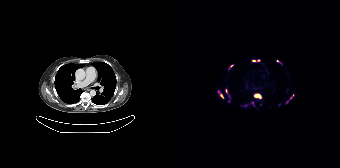
Findings: Coordinates are pixels of the whole 340×168 image, on the PET (right) panel. (showing 11 of 12 foci) PSMA-avid tumor lesion bounding boxes (x1, y1, x2, y2): x1=254 y1=93 x2=261 y2=99 / x1=217 y1=90 x2=224 y2=98 / x1=285 y1=94 x2=294 y2=103 / x1=225 y1=88 x2=230 y2=97 / x1=252 y1=59 x2=260 y2=61 / x1=228 y1=64 x2=233 y2=69 / x1=276 y1=60 x2=281 y2=64 / x1=251 y1=102 x2=254 y2=106. Small PSMA-avid foci (2 to 4 PET voxels across) near (center x, center y): (246, 105) / (228, 101) / (279, 104).
- Left: CT. Right: PSMA PET, same axial level, [18F]PSMA-1007 tracer
- slice position z = -780 mm